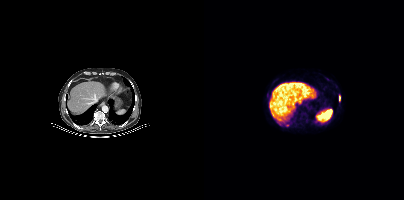
Technique: Left: CT. Right: PSMA PET, same axial level, 18F tracer. acquired on Siemens Biograph mCT Flow 20. slice position z = -605 mm.
Findings: Coordinates are pixels of the whole 404×200 image, on the PET (right) panel. PSMA-avid tumor lesion bounding box (x0,y0,x1,y1): [339,95,340,100]. Small PSMA-avid focus (2 to 4 PET voxels across) near (center x, center y): (287, 125).